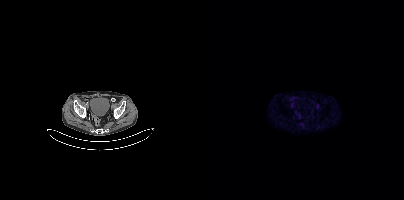
{"modality":"PSMA PET/CT","view":"axial","tracer":"[18F]PSMA-1007","image_size":[404,200],"boxes_on":"pet_panel","coord_format":"x0,y0,x1,y1","psma_avid_lesions":false}